modality: PSMA PET/CT | tracer: [18F]PSMA-1007 | view: axial
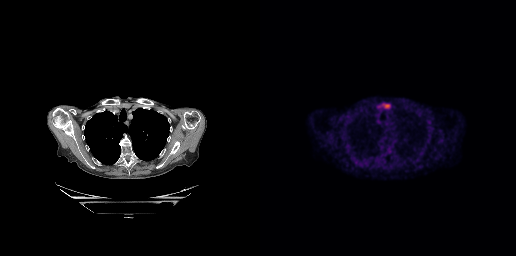
This slice has no annotated PSMA-avid lesion.